Two-panel axial: CT | PSMA PET, 18F-PSMA tracer. The face region was removed for patient privacy by blanking a rectangle over the head.
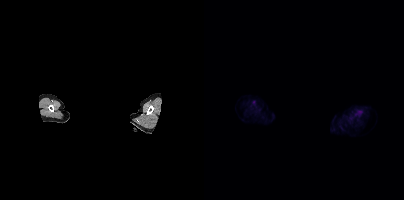
Negative for PSMA-avid disease on this slice.